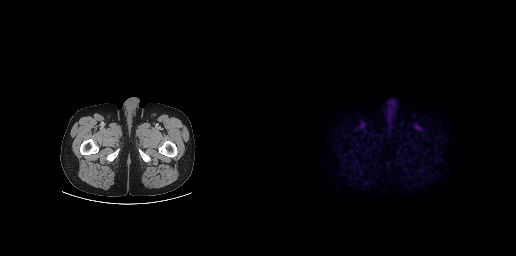
modality: PSMA PET/CT | tracer: 18F-PSMA | view: axial
No PSMA-avid tumor lesions on this slice.